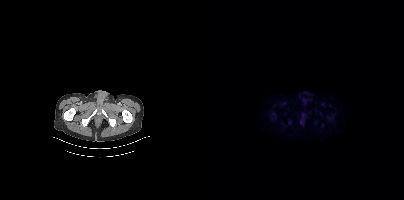
Negative for PSMA-avid disease on this slice.